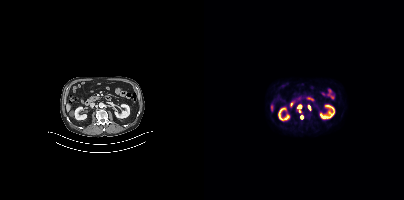
Two-panel axial: CT | PSMA PET, [18F]PSMA-1007 tracer. Slice position z = -1164 mm. PET matrix 200×200, 4.1 mm in-plane voxel size. Coordinates are pixels of the whole 404×200 image, on the PET (right) panel. Small PSMA-avid foci (2 to 4 PET voxels across) near (center x, center y): (299, 106) / (302, 117) / (299, 111) / (308, 106).